Technique: Two-panel axial: CT | PSMA PET, [18F]PSMA-1007 tracer. acquired on Siemens Biograph mCT Flow 20. slice 226 of 444. PET matrix 200×200, 4.1 mm in-plane voxel size.
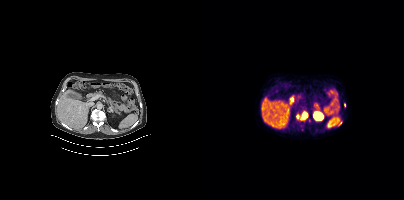
Findings: Coordinates are pixels of the whole 404×200 image, on the PET (right) panel. (showing 1 of 2 foci) PSMA-avid tumor lesion bounding box (x0,y0,x1,y1): [301,112,307,119].